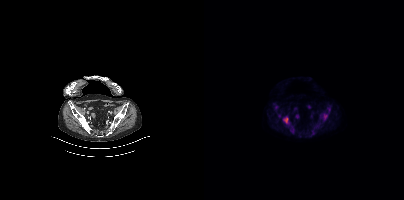
Coordinates are pixels of the whole 404×200 image, on the PET (right) panel. (showing 2 of 3 foci) PSMA-avid tumor lesion bounding boxes (x0, y0)-(x1, y1): (283, 116)-(288, 123) | (324, 114)-(326, 118).
modality: PSMA PET/CT | tracer: 18F | view: axial